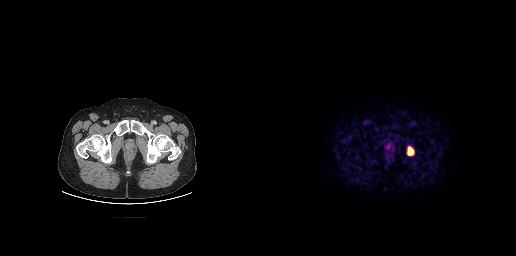
Coordinates are pixels of the whole 516×256 image, on the PET (right) panel. PSMA-avid tumor lesion bounding box (x1, y1, x2, y2): x1=407 y1=146 x2=414 y2=155.
modality: PSMA PET/CT | tracer: [18F]PSMA-1007 | view: axial | PET matrix: 256×256